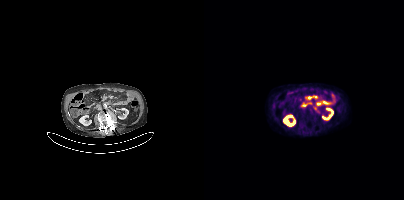
{"modality":"PSMA PET/CT","view":"axial","tracer":"18F","image_size":[404,200],"boxes_on":"pet_panel","coord_format":"x0,y0,x1,y1","lesion_bboxes":[[306,96,313,99]],"small_foci_centers":[[316,97]]}